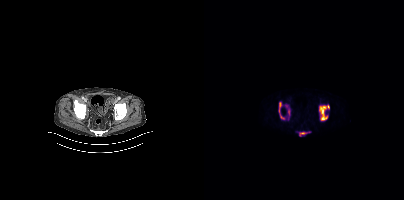
Coordinates are pixels of the whole 404×200 image, on the PET (right) panel. PSMA-avid tumor lesion bounding boxes (x1, y1, x2, y2): x1=319 y1=105 x2=329 y2=120 / x1=279 y1=102 x2=284 y2=119 / x1=299 y1=132 x2=306 y2=135 / x1=288 y1=110 x2=289 y2=114. Small PSMA-avid focus (2 to 4 PET voxels across) near (center x, center y): (286, 105).